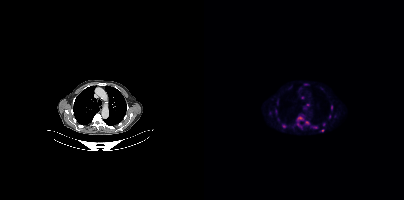
{"modality":"PSMA PET/CT","view":"axial","tracer":"18F-PSMA","image_size":[404,200],"boxes_on":"pet_panel","coord_format":"x0,y0,x1,y1","partial":true,"lesion_bboxes":[[297,116,303,121],[275,109,277,114]],"small_foci_centers":[[307,122],[302,97],[331,107],[284,126],[298,124],[314,127],[270,113],[329,116],[322,130],[307,104],[323,124]]}